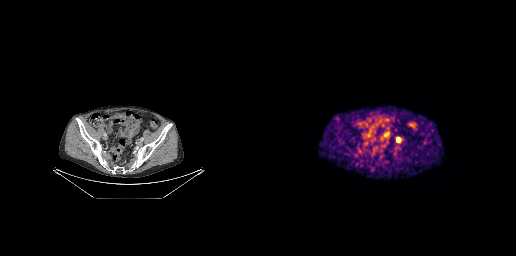
Findings: Coordinates are pixels of the whole 516×256 image, on the PET (right) panel. PSMA-avid tumor lesion bounding box (x0,y0,x1,y1): [396,137,400,142].
Technique: Left: CT. Right: PSMA PET, same axial level, 68Ga tracer.